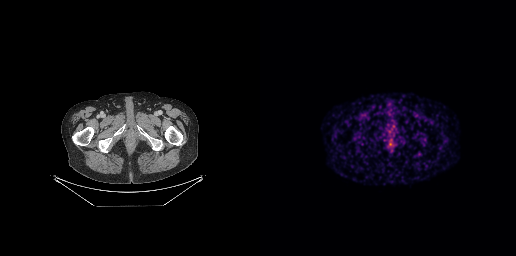
- Two-panel axial: CT | PSMA PET, 68Ga tracer
- PET matrix 256×256, 2.7 mm in-plane voxel size
Findings: Coordinates are pixels of the whole 516×256 image, on the PET (right) panel. PSMA-avid tumor lesion bounding box (x0,y0,x1,y1): [390,131,393,135].